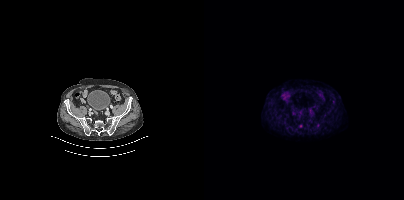
- Paired axial CT (left) and PSMA PET (right), [18F]PSMA-1007 tracer
- acquired on Siemens Biograph mCT Flow 20
Findings: This slice has no annotated PSMA-avid lesion.